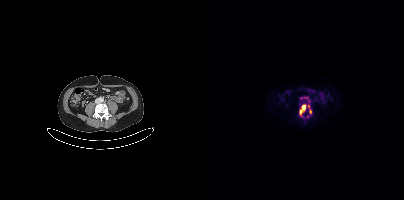
{"image_size":[404,200],"boxes_on":"pet_panel","coord_format":"x0,y0,x1,y1","partial":true,"lesion_bboxes":[[307,105,311,113],[302,105,306,110]],"small_foci_centers":[[300,111],[301,97],[307,116],[306,97]],"modality":"PSMA PET/CT","view":"axial","tracer":"18F"}